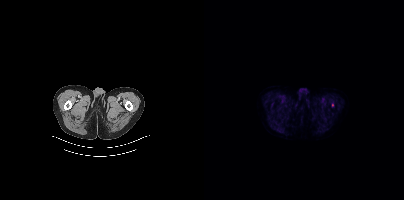
No PSMA-avid tumor lesions on this slice.
modality: PSMA PET/CT | tracer: 18F | view: axial